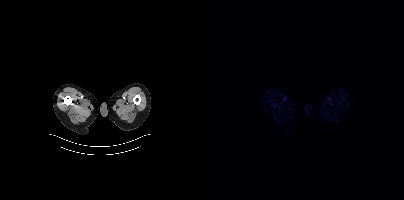
No tumor lesions annotated on this slice.